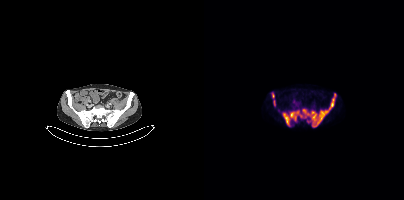
Coordinates are pixels of the whole 404×200 image, on the PET (right) panel. PSMA-avid tumor lesion bounding boxes (x0, y0)-(x1, y1): (282, 93)-(336, 127); (272, 92)-(274, 98); (273, 100)-(275, 105).